Technique: Left: CT. Right: PSMA PET, same axial level, [18F]PSMA-1007 tracer. acquired on Siemens Biograph mCT Flow 20. slice position z = -1032 mm. PET matrix 200×200, 4.1 mm in-plane voxel size.
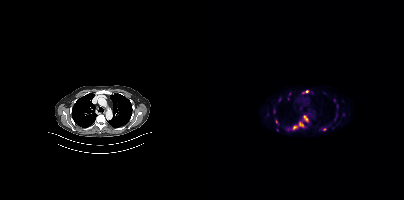
Findings: Coordinates are pixels of the whole 404×200 image, on the PET (right) panel. (showing 11 of 16 foci) PSMA-avid tumor lesion bounding boxes (x0,y0,x1,y1): [303,115,308,121] [299,122,303,127] [292,125,297,130]. Small PSMA-avid foci (2 to 4 PET voxels across) near (center x, center y): (290, 93) (307, 91) (276, 121) (288, 99) (343, 113) (336, 114) (279, 99) (324, 128).